modality: PSMA PET/CT | tracer: 18F | view: axial | PET matrix: 256×256
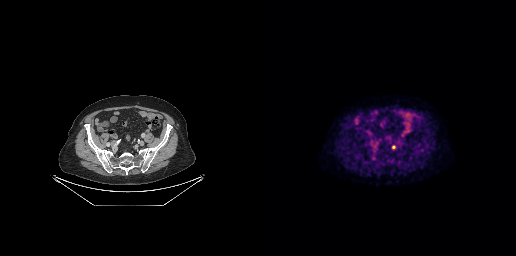
Coordinates are pixels of the whole 516×256 image, on the PET (right) panel. Small PSMA-avid focus (2 to 4 PET voxels across) near (center x, center y): (393, 146).